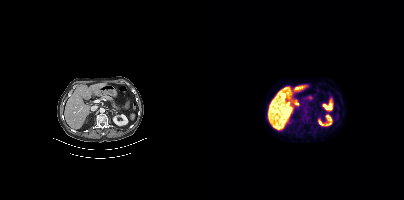
Findings: No PSMA-avid tumor lesions on this slice.
- Left: CT. Right: PSMA PET, same axial level, 18F-PSMA tracer
- PET matrix 200×200, 4.1 mm in-plane voxel size